Left: CT. Right: PSMA PET, same axial level, 18F-PSMA tracer. Slice 365 of 444. PET matrix 200×200, 4.1 mm in-plane voxel size.
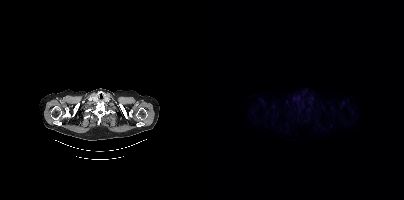
This slice has no annotated PSMA-avid lesion.